Technique: Two-panel axial: CT | PSMA PET, 68Ga tracer.
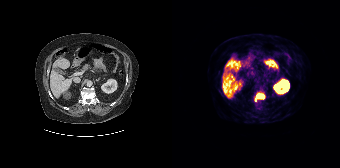
Findings: Coordinates are pixels of the whole 340×168 image, on the PET (right) panel. PSMA-avid tumor lesion bounding box (x0,y0,x1,y1): [255,93,264,101].